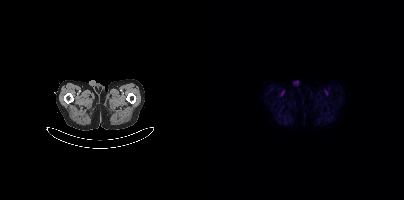
No tumor lesions annotated on this slice.
modality: PSMA PET/CT | tracer: 18F-PSMA | view: axial